- Two-panel axial: CT | PSMA PET, 18F tracer
- acquired on Siemens Biograph mCT Flow 20
- PET matrix 200×200, 4.1 mm in-plane voxel size
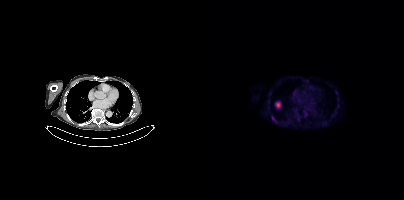
Findings: Coordinates are pixels of the whole 404×200 image, on the PET (right) panel. Small PSMA-avid focus (2 to 4 PET voxels across) near (center x, center y): (273, 118).